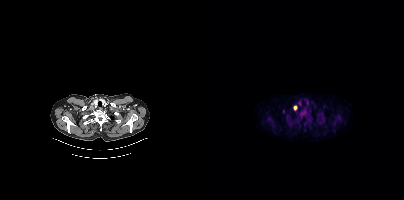
Technique: Paired axial CT (left) and PSMA PET (right), [18F]PSMA-1007 tracer. slice position z = -996 mm. PET matrix 200×200, 4.1 mm in-plane voxel size.
Findings: Coordinates are pixels of the whole 404×200 image, on the PET (right) panel. (showing 4 of 5 foci) PSMA-avid tumor lesion bounding boxes (x1, y1, x2, y2): x1=301 y1=110 x2=306 y2=114; x1=293 y1=106 x2=297 y2=110; x1=287 y1=116 x2=288 y2=120. Small PSMA-avid focus (2 to 4 PET voxels across) near (center x, center y): (283, 111).